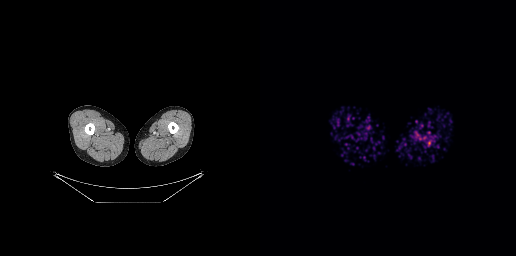
{"modality":"PSMA PET/CT","view":"axial","tracer":"68Ga-PSMA","image_size":[516,256],"boxes_on":"pet_panel","coord_format":"x0,y0,x1,y1","psma_avid_lesions":false}